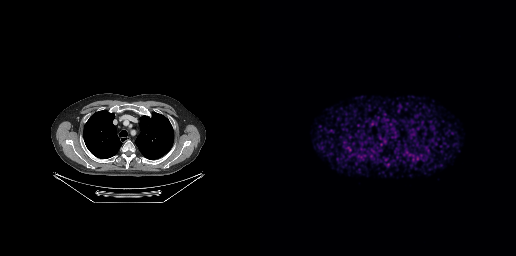
{"modality":"PSMA PET/CT","view":"axial","tracer":"68Ga","image_size":[516,256],"boxes_on":"pet_panel","coord_format":"x0,y0,x1,y1","psma_avid_lesions":false}